- Paired axial CT (left) and PSMA PET (right), [18F]PSMA-1007 tracer
- acquired on GE Discovery 690
- slice position z = -641 mm
- PET matrix 256×256, 2.7 mm in-plane voxel size
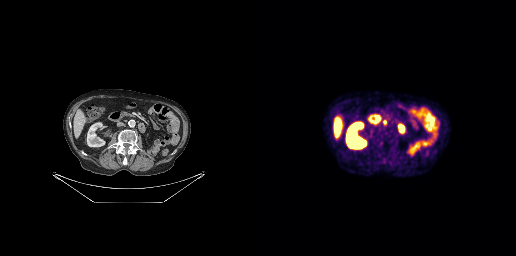
Findings: Coordinates are pixels of the whole 516×256 image, on the PET (right) panel. PSMA-avid tumor lesion bounding box (x0, y0)-(x1, y1): (383, 120)-(386, 124).